Two-panel axial: CT | PSMA PET, 18F-PSMA tracer. An anonymization step blacked out a rectangle over the head in this scan.
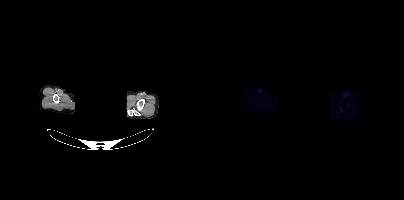
No tumor lesions annotated on this slice.